Left: CT. Right: PSMA PET, same axial level, 18F tracer. Acquired on Siemens Biograph 64-4R TruePoint. PET matrix 168×168, 4.1 mm in-plane voxel size.
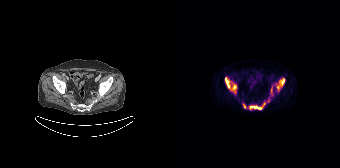
Coordinates are pixels of the whole 340×168 image, on the PET (right) panel. PSMA-avid tumor lesion bounding boxes (partial; 1 more focus not listed):
| # | x0 | y0 | x1 | y1 |
|---|---|---|---|---|
| 1 | 225 | 77 | 236 | 92 |
| 2 | 276 | 78 | 284 | 91 |
| 3 | 248 | 103 | 265 | 109 |
| 4 | 271 | 86 | 272 | 95 |
| 5 | 243 | 104 | 246 | 108 |